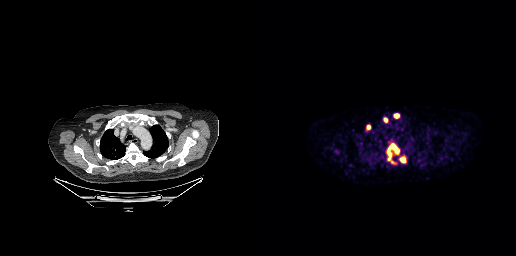
Findings: Coordinates are pixels of the whole 516×256 image, on the PET (right) panel. (showing 5 of 6 foci) PSMA-avid tumor lesion bounding boxes (x1, y1, x2, y2): x1=387 y1=143 x2=399 y2=160; x1=400 y1=157 x2=405 y2=162; x1=394 y1=114 x2=399 y2=117. Small PSMA-avid foci (2 to 4 PET voxels across) near (center x, center y): (385, 119); (368, 126).
- Left: CT. Right: PSMA PET, same axial level, [68Ga]Ga-PSMA-11 tracer